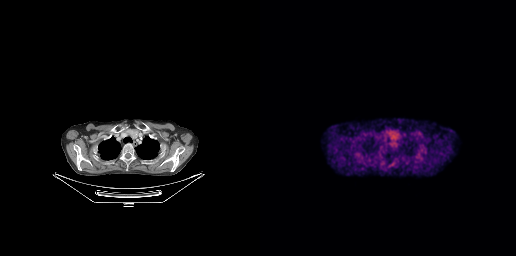
No tumor lesions annotated on this slice.